modality: PSMA PET/CT | tracer: 18F-PSMA | view: axial
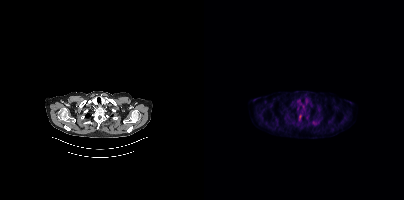
Coordinates are pixels of the whole 404×200 image, on the PET (right) panel. PSMA-avid tumor lesion bounding box (x0, y0)-(x1, y1): (313, 121)-(318, 125). Small PSMA-avid focus (2 to 4 PET voxels across) near (center x, center y): (300, 115).